Technique: Left: CT. Right: PSMA PET, same axial level, 68Ga tracer. acquired on GE Discovery 690. slice position z = -446 mm.
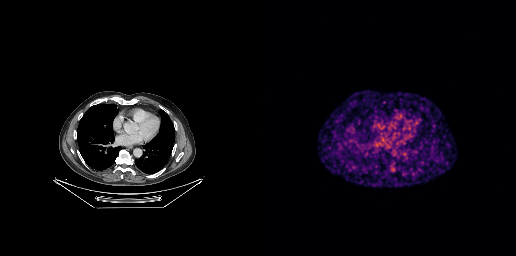
Findings: Coordinates are pixels of the whole 516×256 image, on the PET (right) panel. PSMA-avid tumor lesion bounding box (x0,y0,x1,y1): [390,166,395,171].